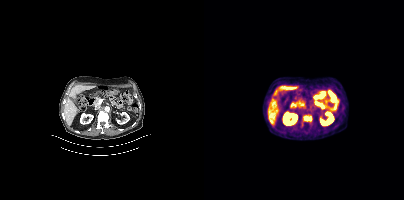
Technique: Left: CT. Right: PSMA PET, same axial level, 18F tracer. acquired on Siemens Biograph mCT Flow 20. slice 202 of 397.
Findings: Coordinates are pixels of the whole 404×200 image, on the PET (right) panel. PSMA-avid tumor lesion bounding box (x1, y1, x2, y2): x1=303 y1=116 x2=311 y2=121.